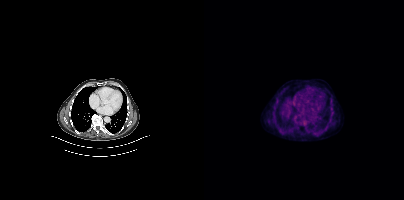
Findings: Coordinates are pixels of the whole 404×200 image, on the PET (right) panel. Small PSMA-avid focus (2 to 4 PET voxels across) near (center x, center y): (332, 113).
- Paired axial CT (left) and PSMA PET (right), 18F tracer